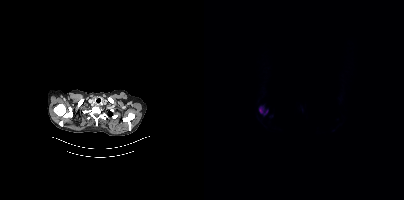
Coordinates are pixels of the whole 404×200 image, on the PET (right) panel. PSMA-avid tumor lesion bounding box (x1, y1, x2, y2): x1=259 y1=106 x2=268 y2=115.